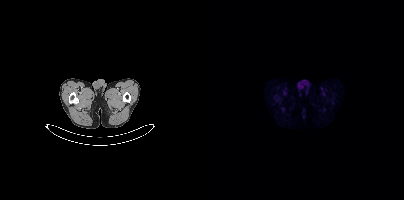
Findings: Negative for PSMA-avid disease on this slice.
Technique: Two-panel axial: CT | PSMA PET, 18F-PSMA tracer. acquired on Siemens Biograph mCT Flow 20. PET matrix 200×200, 4.1 mm in-plane voxel size.